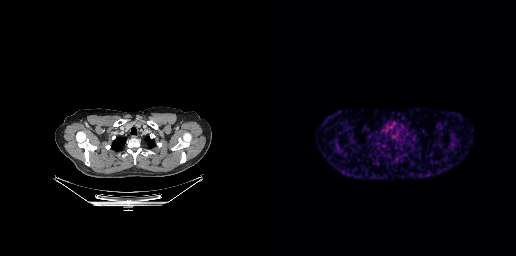
modality: PSMA PET/CT | tracer: 68Ga | view: axial
No PSMA-avid tumor lesions on this slice.